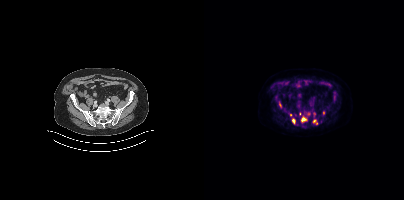
{"modality":"PSMA PET/CT","view":"axial","tracer":"[18F]PSMA-1007","image_size":[404,200],"boxes_on":"pet_panel","coord_format":"x0,y0,x1,y1","partial":true,"lesion_bboxes":[[301,116,306,122],[313,119,317,124],[292,118,295,123],[279,102,281,107],[334,95,335,100]],"small_foci_centers":[[314,113],[323,113],[334,92],[290,114],[308,113]]}